modality: PSMA PET/CT | tracer: 18F | view: axial
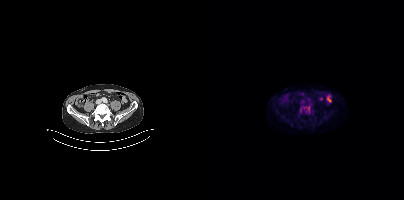
Coordinates are pixels of the whole 404×200 image, on the PET (right) panel. (showing 2 of 4 foci) PSMA-avid tumor lesion bounding boxes (x0,y0,x1,y1): [299,109,302,114] [307,106,309,112].